Paired axial CT (left) and PSMA PET (right), 68Ga-PSMA tracer. Acquired on Siemens Biograph 64-4R TruePoint. PET matrix 168×168, 4.1 mm in-plane voxel size.
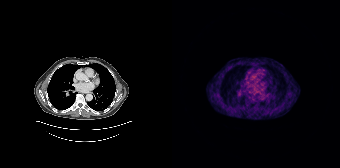
No PSMA-avid tumor lesions on this slice.